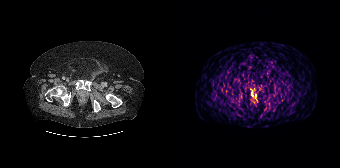
Coordinates are pixels of the whole 340×168 image, on the PET (right) panel. PSMA-avid tumor lesion bounding box (x1, y1, x2, y2): x1=251 y1=87 x2=256 y2=95.